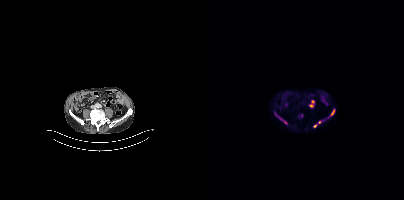
{"modality":"PSMA PET/CT","view":"axial","tracer":"18F","image_size":[404,200],"boxes_on":"pet_panel","coord_format":"x0,y0,x1,y1","lesion_bboxes":[[313,120,324,127],[274,112,286,123],[327,109,335,118]]}